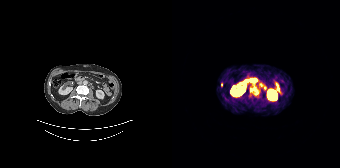
- Paired axial CT (left) and PSMA PET (right), 68Ga tracer
Findings: Coordinates are pixels of the whole 340×168 image, on the PET (right) panel. PSMA-avid tumor lesion bounding box (x0,y0,x1,y1): [250,86,258,95]. Small PSMA-avid focus (2 to 4 PET voxels across) near (center x, center y): (221, 84).